Technique: Left: CT. Right: PSMA PET, same axial level, 18F-PSMA tracer. PET matrix 200×200, 4.1 mm in-plane voxel size.
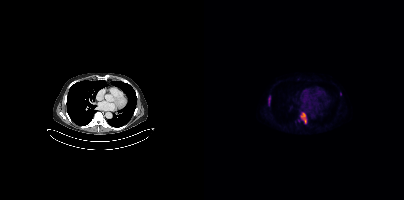
Findings: Coordinates are pixels of the whole 404×200 image, on the PET (right) panel. PSMA-avid tumor lesion bounding boxes (x1, y1, x2, y2): x1=300 y1=112 x2=306 y2=123; x1=268 y1=96 x2=270 y2=105. Small PSMA-avid focus (2 to 4 PET voxels across) near (center x, center y): (340, 93).